Paired axial CT (left) and PSMA PET (right), 18F-PSMA tracer. Acquired on Siemens Biograph mCT Flow 20. PET matrix 200×200, 4.1 mm in-plane voxel size.
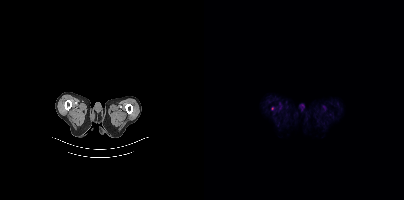
Only PSMA-avid lesion pieces thinner than 2 PET voxels on this slice (not listed).